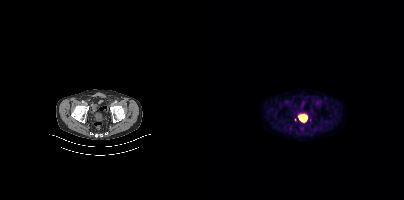
This slice has no annotated PSMA-avid lesion.